- Left: CT. Right: PSMA PET, same axial level, 68Ga tracer
- slice 23 of 195
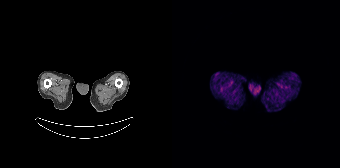
Findings: Negative for PSMA-avid disease on this slice.